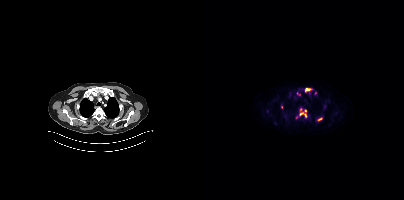
Coordinates are pixels of the whole 404×200 image, on the PET (right) panel. (showing 5 of 8 foci) PSMA-avid tumor lesion bounding boxes (x0, y0)-(x1, y1): (299, 108)-(306, 117); (305, 88)-(311, 92); (316, 117)-(322, 121). Small PSMA-avid foci (2 to 4 PET voxels across) near (center x, center y): (281, 107); (299, 94).
modality: PSMA PET/CT | tracer: 18F-PSMA | view: axial | PET matrix: 200×200